A rectangular block over the head has been blanked out for de-identification.
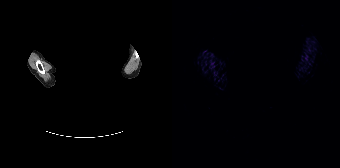
No tumor lesions annotated on this slice.